Left: CT. Right: PSMA PET, same axial level, 18F-PSMA tracer. PET matrix 200×200, 4.1 mm in-plane voxel size.
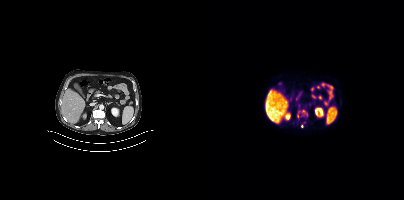
Coordinates are pixels of the whole 404×200 image, on the PET (right) panel. PSMA-avid tumor lesion bounding boxes (partial; 1 more focus not listed):
| # | x0 | y0 | x1 | y1 |
|---|---|---|---|---|
| 1 | 302 | 110 | 307 | 115 |
Small PSMA-avid foci (2 to 4 PET voxels across) near (center x, center y): (302, 126); (297, 116).